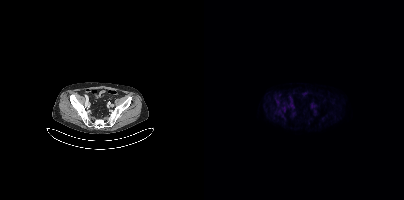
Left: CT. Right: PSMA PET, same axial level, 18F-PSMA tracer. Slice 100 of 431. Negative for PSMA-avid disease on this slice.